- Paired axial CT (left) and PSMA PET (right), 68Ga-PSMA tracer
- acquired on Siemens Biograph 64-4R TruePoint
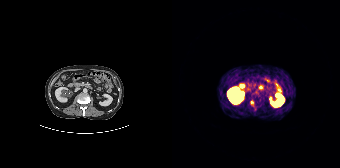
Findings: Only PSMA-avid lesion pieces thinner than 2 PET voxels on this slice (not listed).